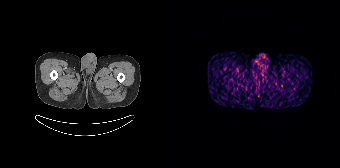
{"modality":"PSMA PET/CT","view":"axial","tracer":"68Ga","image_size":[340,168],"boxes_on":"pet_panel","coord_format":"x0,y0,x1,y1","psma_avid_lesions":false}